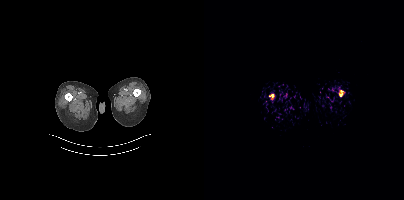
Findings: No PSMA-avid tumor lesions on this slice.
- Two-panel axial: CT | PSMA PET, [68Ga]Ga-PSMA-11 tracer
- acquired on Siemens Biograph mCT Flow 20
- PET matrix 200×200, 4.1 mm in-plane voxel size